Two-panel axial: CT | PSMA PET, 18F-PSMA tracer.
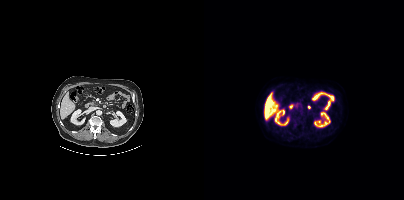
No PSMA-avid tumor lesions on this slice.